modality: PSMA PET/CT | tracer: [68Ga]Ga-PSMA-11 | view: axial
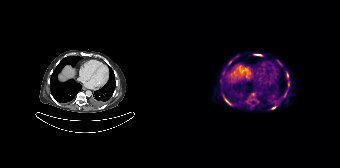
Coordinates are pixels of the whole 340×168 image, on the PET (right) panel. (showing 9 of 11 foci) PSMA-avid tumor lesion bounding boxes (x1, y1, x2, y2): x1=224 y1=97 x2=231 y2=105 / x1=254 y1=54 x2=261 y2=55 / x1=288 y1=82 x2=289 y2=86 / x1=277 y1=60 x2=281 y2=65. Small PSMA-avid foci (2 to 4 PET voxels across) near (center x, center y): (253, 94) / (230, 62) / (274, 107) / (287, 74) / (285, 94).